modality: PSMA PET/CT | tracer: 18F | view: axial | PET matrix: 168×168
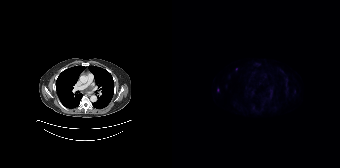
Coordinates are pixels of the whole 340×168 image, on the PET (right) panel. (showing 1 of 2 foci) Small PSMA-avid focus (2 to 4 PET voxels across) near (center x, center y): (217, 89).